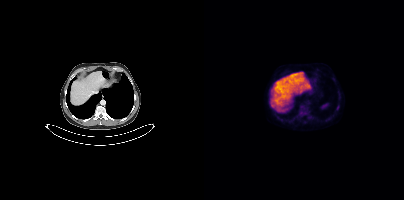
Technique: Two-panel axial: CT | PSMA PET, 18F tracer. PET matrix 200×200, 4.1 mm in-plane voxel size.
Findings: No PSMA-avid tumor lesions on this slice.